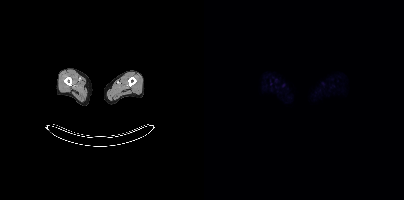
Two-panel axial: CT | PSMA PET, 18F-PSMA tracer. Slice position z = -1163 mm. No tumor lesions annotated on this slice.